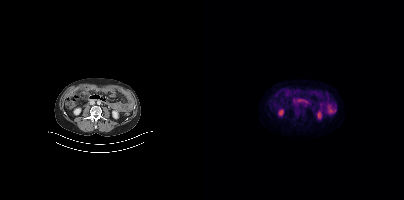
No PSMA-avid tumor lesions on this slice. Two-panel axial: CT | PSMA PET, 18F tracer. Acquired on Siemens Biograph mCT Flow 20.